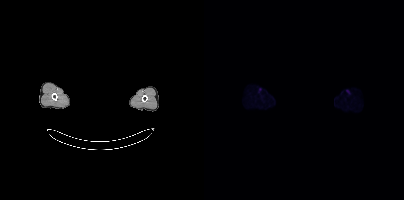
Left: CT. Right: PSMA PET, same axial level, [18F]PSMA-1007 tracer. Acquired on Siemens Biograph mCT Flow 20. Slice 367 of 417. A rectangle over the head was blacked out to remove identifiable facial features. No tumor lesions annotated on this slice.